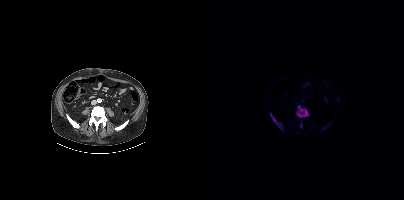
Coordinates are pixels of the whole 404×200 image, on the PET (right) panel. PSMA-avid tumor lesion bounding boxes (x1, y1, x2, y2): x1=296 y1=106 x2=308 y2=117 / x1=271 y1=114 x2=282 y2=130. Small PSMA-avid focus (2 to 4 PET voxels across) near (center x, center y): (301, 125).